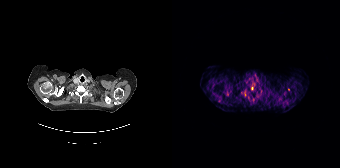
Two-panel axial: CT | PSMA PET, 68Ga tracer. Coordinates are pixels of the whole 340×168 image, on the PET (right) panel. (showing 2 of 4 foci) Small PSMA-avid foci (2 to 4 PET voxels across) near (center x, center y): (288, 89); (251, 88).